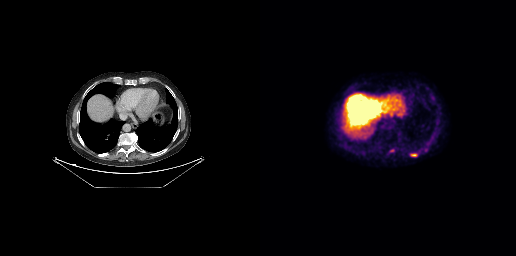
- Left: CT. Right: PSMA PET, same axial level, [18F]PSMA-1007 tracer
- acquired on GE Discovery 690
- slice 174 of 263
- PET matrix 256×256, 2.7 mm in-plane voxel size
Findings: Coordinates are pixels of the whole 516×256 image, on the PET (right) panel. (showing 3 of 4 foci) PSMA-avid tumor lesion bounding boxes (x0,y0,x1,y1): [389,149,394,152] [411,154,416,156]. Small PSMA-avid focus (2 to 4 PET voxels across) near (center x, center y): (425, 149).